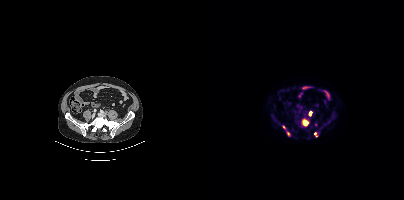
Technique: Left: CT. Right: PSMA PET, same axial level, 18F-PSMA tracer.
Findings: Coordinates are pixels of the whole 404×200 image, on the PET (right) panel. PSMA-avid tumor lesion bounding boxes (x1, y1, x2, y2): x1=302 y1=119 x2=308 y2=126; x1=308 y1=111 x2=312 y2=116; x1=314 y1=132 x2=317 y2=137. Small PSMA-avid foci (2 to 4 PET voxels across) near (center x, center y): (288, 133); (283, 127).